modality: PSMA PET/CT | tracer: 18F-PSMA | view: axial
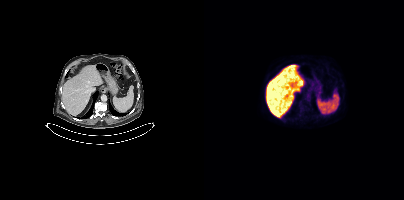
No tumor lesions annotated on this slice.